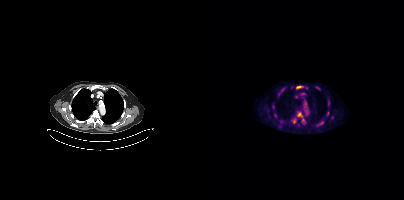
Left: CT. Right: PSMA PET, same axial level, 18F tracer. Acquired on Siemens Biograph mCT Flow 20. Slice position z = -472 mm. Coordinates are pixels of the whole 404×200 image, on the PET (right) panel. (showing 7 of 10 foci) PSMA-avid tumor lesion bounding box (x1, y1, x2, y2): x1=296 y1=86 x2=303 y2=88. Small PSMA-avid foci (2 to 4 PET voxels across) near (center x, center y): (299, 114); (321, 123); (317, 88); (273, 107); (294, 121); (282, 89).